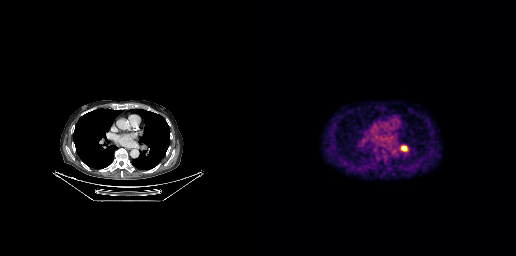
Technique: Paired axial CT (left) and PSMA PET (right), 18F tracer. slice 184 of 263.
Findings: Coordinates are pixels of the whole 516×256 image, on the PET (right) panel. PSMA-avid tumor lesion bounding box (x1, y1, x2, y2): x1=401 y1=145 x2=407 y2=151.